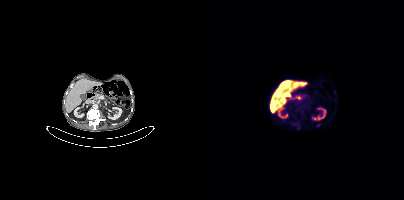
Negative for PSMA-avid disease on this slice. Left: CT. Right: PSMA PET, same axial level, 18F tracer. Slice position z = -776 mm. PET matrix 200×200, 4.1 mm in-plane voxel size.